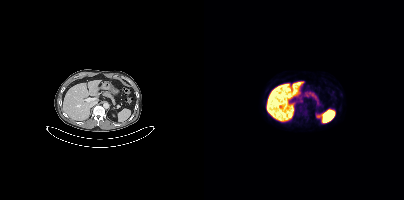
{"modality":"PSMA PET/CT","view":"axial","tracer":"18F","image_size":[404,200],"boxes_on":"pet_panel","coord_format":"x0,y0,x1,y1","psma_avid_lesions":false}